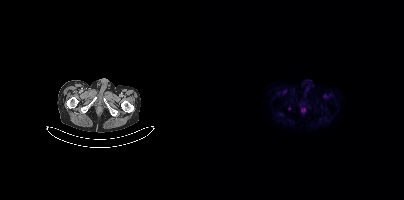
No PSMA-avid tumor lesions on this slice.